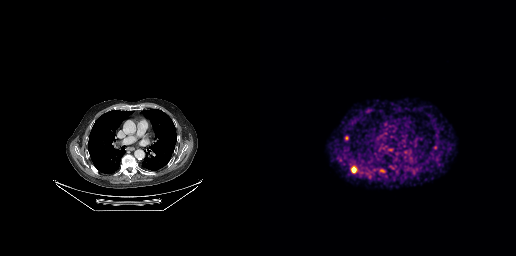
Two-panel axial: CT | PSMA PET, 68Ga-PSMA tracer. PET matrix 256×256, 2.7 mm in-plane voxel size. Coordinates are pixels of the whole 516×256 image, on the PET (right) panel. PSMA-avid tumor lesion bounding boxes (x0,y0,x1,y1): [351,167,356,172] [389,148,393,151] [433,145,437,149]. Small PSMA-avid foci (2 to 4 PET voxels across) near (center x, center y): (346, 137) (382, 170) (370, 176).